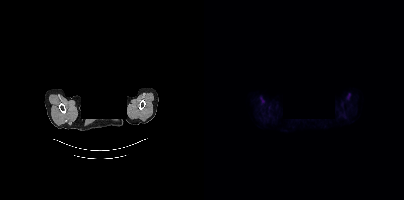
{"modality":"PSMA PET/CT","view":"axial","tracer":"18F","image_size":[404,200],"boxes_on":"pet_panel","coord_format":"x0,y0,x1,y1","de-identification":"rectangular block over head set to black","psma_avid_lesions":false}